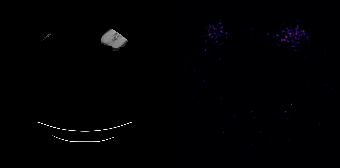
{"modality":"PSMA PET/CT","view":"axial","tracer":"68Ga-PSMA","image_size":[340,168],"boxes_on":"pet_panel","coord_format":"x0,y0,x1,y1","de-identification":"face masked with black rectangle","psma_avid_lesions":false}